Two-panel axial: CT | PSMA PET, [68Ga]Ga-PSMA-11 tracer. Slice position z = -902 mm. PET matrix 256×256, 2.7 mm in-plane voxel size.
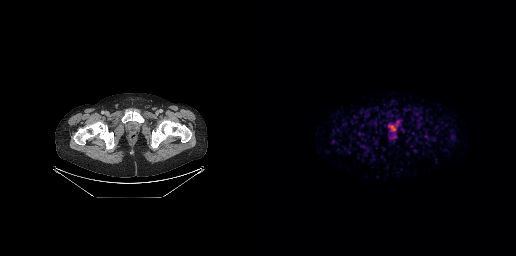
Only PSMA-avid lesion pieces thinner than 2 PET voxels on this slice (not listed).